Technique: Two-panel axial: CT | PSMA PET, 68Ga-PSMA tracer. slice position z = -1202 mm.
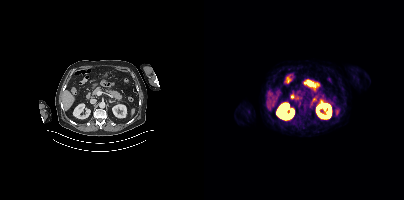
Findings: Negative for PSMA-avid disease on this slice.